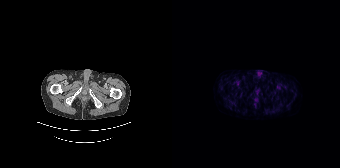
{"modality":"PSMA PET/CT","view":"axial","tracer":"18F-PSMA","image_size":[340,168],"boxes_on":"pet_panel","coord_format":"x0,y0,x1,y1","psma_avid_lesions":false}